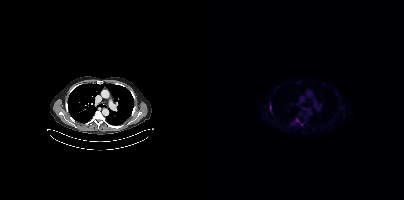
- Paired axial CT (left) and PSMA PET (right), 18F-PSMA tracer
- acquired on Siemens Biograph mCT Flow 20
Findings: Coordinates are pixels of the whole 404×200 image, on the PET (right) panel. PSMA-avid tumor lesion bounding box (x1, y1, x2, y2): x1=270 y1=104 x2=271 y2=111. Small PSMA-avid foci (2 to 4 PET voxels across) near (center x, center y): (297, 120); (301, 124).